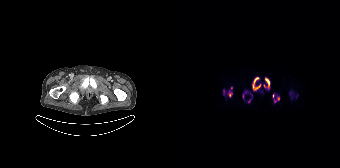
Coordinates are pixels of the whole 340×168 image, on the PET (right) panel. (showing 9 of 13 foci) PSMA-avid tumor lesion bounding boxes (x0, y0)-(x1, y1): (252, 77)-(260, 90) | (264, 78)-(270, 89) | (272, 94)-(279, 102) | (228, 90)-(232, 97) | (289, 91)-(293, 95). Small PSMA-avid foci (2 to 4 PET voxels across) near (center x, center y): (231, 88) | (223, 91) | (297, 96) | (291, 97).
modality: PSMA PET/CT | tracer: [18F]PSMA-1007 | view: axial | PET matrix: 168×168